modality: PSMA PET/CT | tracer: 18F-PSMA | view: axial | PET matrix: 200×200
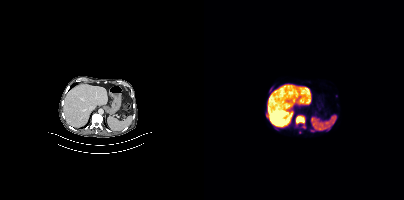
Coordinates are pixels of the whole 404×200 image, on the PET (right) panel. (showing 3 of 5 foci) PSMA-avid tumor lesion bounding boxes (x1, y1, x2, y2): x1=296 y1=115 x2=304 y2=123 / x1=311 y1=129 x2=315 y2=131. Small PSMA-avid focus (2 to 4 PET voxels across) near (center x, center y): (267, 116).